- Left: CT. Right: PSMA PET, same axial level, 18F tracer
- PET matrix 256×256, 2.7 mm in-plane voxel size
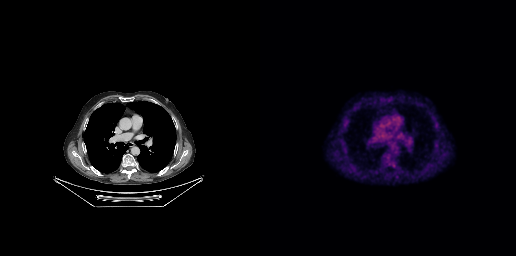
Findings: No tumor lesions annotated on this slice.